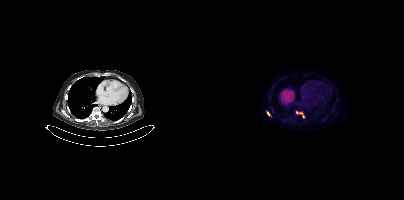
Coordinates are pixels of the whole 404×200 image, on the PET (right) panel. (showing 2 of 3 foci) PSMA-avid tumor lesion bounding box (x1, y1, x2, y2): x1=296 y1=111 x2=304 y2=117. Small PSMA-avid focus (2 to 4 PET voxels across) near (center x, center y): (268, 113).